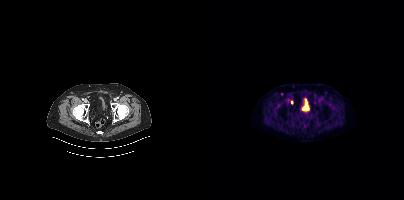
Technique: Two-panel axial: CT | PSMA PET, [18F]PSMA-1007 tracer. acquired on Siemens Biograph mCT Flow 20.
Findings: Coordinates are pixels of the whole 404×200 image, on the PET (right) panel. Small PSMA-avid focus (2 to 4 PET voxels across) near (center x, center y): (291, 102).